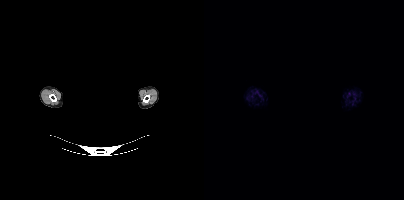
Paired axial CT (left) and PSMA PET (right), 18F tracer. PET matrix 200×200, 4.1 mm in-plane voxel size. De-identified by setting a box covering the face to black before release. No PSMA-avid tumor lesions on this slice.